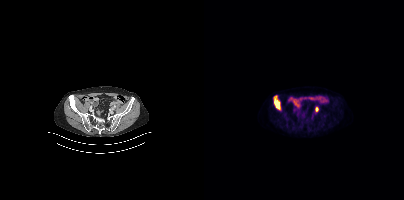
Two-panel axial: CT | PSMA PET, [18F]PSMA-1007 tracer. Acquired on Siemens Biograph mCT Flow 20. PET matrix 200×200, 4.1 mm in-plane voxel size.
Coordinates are pixels of the whole 404×200 image, on the PET (right) panel. PSMA-avid tumor lesion bounding boxes:
| # | x0 | y0 | x1 | y1 |
|---|---|---|---|---|
| 1 | 274 | 95 | 280 | 109 |
Small PSMA-avid focus (2 to 4 PET voxels across) near (center x, center y): (316, 109).